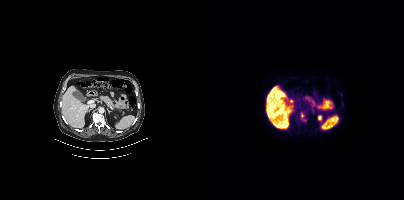
- Left: CT. Right: PSMA PET, same axial level, [18F]PSMA-1007 tracer
- PET matrix 200×200, 4.1 mm in-plane voxel size
Findings: Coordinates are pixels of the whole 404×200 image, on the PET (right) panel. PSMA-avid tumor lesion bounding boxes (x0,y0,x1,y1): [301,113,303,118]; [304,118,306,122]. Small PSMA-avid focus (2 to 4 PET voxels across) near (center x, center y): (340, 94).